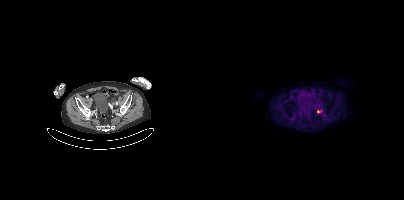
Coordinates are pixels of the whole 404×200 image, on the PET (right) panel. PSMA-avid tumor lesion bounding box (x0,y0,x1,y1): [317,110,321,112].